Paired axial CT (left) and PSMA PET (right), [18F]PSMA-1007 tracer. Acquired on Siemens Biograph mCT Flow 20. Slice 241 of 429. PET matrix 200×200, 4.1 mm in-plane voxel size.
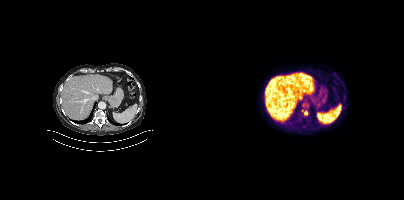
Coordinates are pixels of the whole 404×200 image, on the PET (right) panel. PSMA-avid tumor lesion bounding boxes (partial; 1 more focus not listed):
| # | x0 | y0 | x1 | y1 |
|---|---|---|---|---|
| 1 | 304 | 111 | 307 | 115 |